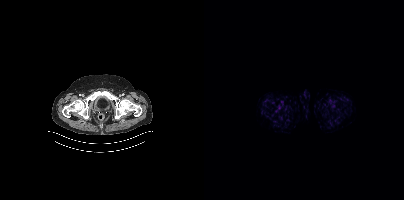
No PSMA-avid tumor lesions on this slice.